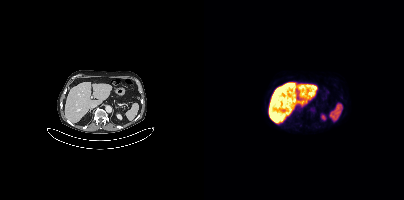
No tumor lesions annotated on this slice.